Technique: Two-panel axial: CT | PSMA PET, [18F]PSMA-1007 tracer. acquired on Siemens Biograph mCT Flow 20. slice position z = -853 mm.
Note: Privacy masking over the head, with the pixels inside a rectangle set to black.
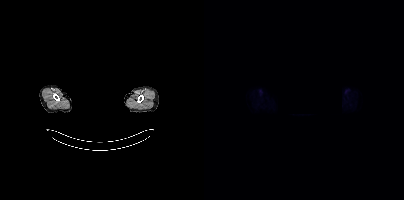
Findings: No tumor lesions annotated on this slice.